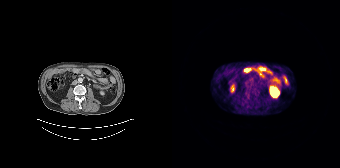
{"modality":"PSMA PET/CT","view":"axial","tracer":"68Ga-PSMA","image_size":[340,168],"boxes_on":"pet_panel","coord_format":"x0,y0,x1,y1","psma_avid_lesions":false}